Paired axial CT (left) and PSMA PET (right), [18F]PSMA-1007 tracer. Acquired on Siemens Biograph mCT Flow 20. Slice position z = 306 mm.
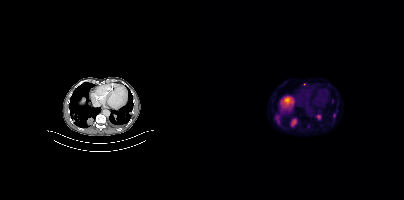
Coordinates are pixels of the whole 404×200 image, on the PET (right) panel. (showing 9 of 10 foci) PSMA-avid tumor lesion bounding boxes (x0, y0)-(x1, y1): (291, 118)-(296, 126) | (317, 115)-(321, 119) | (277, 120)-(280, 124) | (331, 99)-(333, 103). Small PSMA-avid foci (2 to 4 PET voxels across) near (center x, center y): (278, 116) | (334, 115) | (308, 126) | (274, 119) | (287, 99).